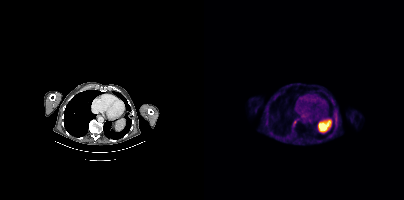
{"image_size":[404,200],"boxes_on":"pet_panel","coord_format":"x0,y0,x1,y1","partial":true,"lesion_bboxes":[],"small_foci_centers":[[295,121]],"modality":"PSMA PET/CT","view":"axial","tracer":"[18F]PSMA-1007"}